Left: CT. Right: PSMA PET, same axial level, [68Ga]Ga-PSMA-11 tracer. PET matrix 200×200, 4.1 mm in-plane voxel size.
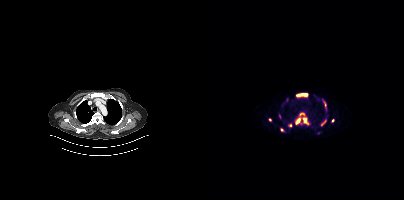
Coordinates are pixels of the whole 404×200 image, on the PET (right) panel. (showing 11 of 13 foci) PSMA-avid tumor lesion bounding boxes (x0,y0,x1,y1): [297,93,307,96] [303,118,308,125] [295,118,301,123] [321,119,326,125] [324,103,326,109] [288,124,292,126] [279,114,281,118]. Small PSMA-avid foci (2 to 4 PET voxels across) near (center x, center y): (270, 120) (282, 130) (332, 120) (323, 100).